Two-panel axial: CT | PSMA PET, 68Ga-PSMA tracer. Acquired on Siemens Biograph mCT Flow 20. Slice position z = -1288 mm.
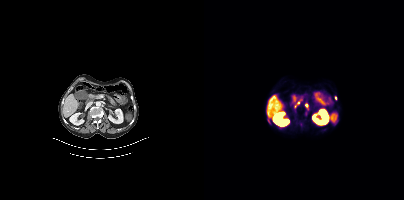
Coordinates are pixels of the whole 404×200 image, on the PET (right) panel. (showing 6 of 8 foci) PSMA-avid tumor lesion bounding box (x0,y0,x1,y1): [268,118,270,123]. Small PSMA-avid foci (2 to 4 PET voxels across) near (center x, center y): (298, 102), (335, 98), (306, 105), (300, 124), (324, 129).